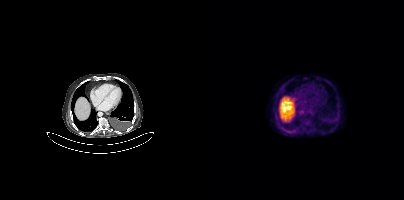
Left: CT. Right: PSMA PET, same axial level, 18F-PSMA tracer. Acquired on Siemens Biograph mCT Flow 20. Slice 265 of 425. PET matrix 200×200, 4.1 mm in-plane voxel size. Negative for PSMA-avid disease on this slice.